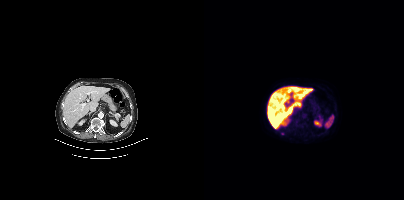
Technique: Paired axial CT (left) and PSMA PET (right), 18F tracer. slice position z = -650 mm.
Findings: Only PSMA-avid lesion pieces thinner than 2 PET voxels on this slice (not listed).